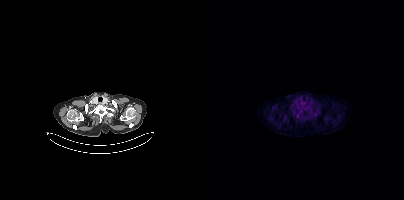
- Two-panel axial: CT | PSMA PET, [18F]PSMA-1007 tracer
- PET matrix 200×200, 4.1 mm in-plane voxel size
Findings: Coordinates are pixels of the whole 404×200 image, on the PET (right) panel. Small PSMA-avid foci (2 to 4 PET voxels across) near (center x, center y): (297, 116) (315, 114).